Two-panel axial: CT | PSMA PET, 18F-PSMA tracer. Acquired on Siemens Biograph mCT Flow 20. Slice position z = -254 mm.
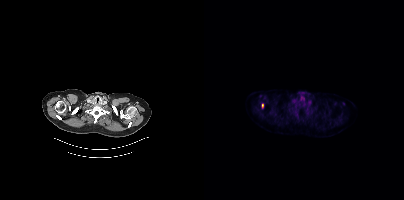
Coordinates are pixels of the whole 404×200 image, on the PET (right) panel. Small PSMA-avid focus (2 to 4 PET voxels across) near (center x, center y): (262, 105).